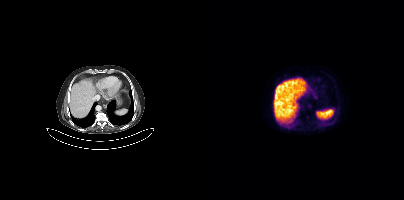
modality: PSMA PET/CT | tracer: 18F-PSMA | view: axial
No PSMA-avid tumor lesions on this slice.